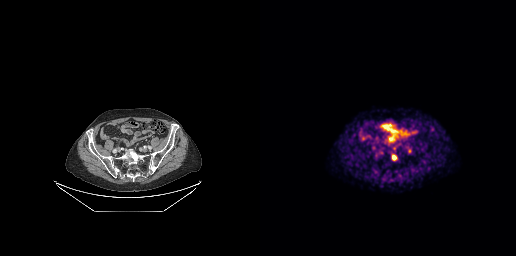
modality: PSMA PET/CT | tracer: 68Ga-PSMA | view: axial
Coordinates are pixels of the whole 516×256 image, on the PET (right) panel. PSMA-avid tumor lesion bounding boxes (x0,y0,x1,y1): [391,154,397,160] [408,148,411,152]. Small PSMA-avid focus (2 to 4 PET voxels across) near (center x, center y): (394, 148).